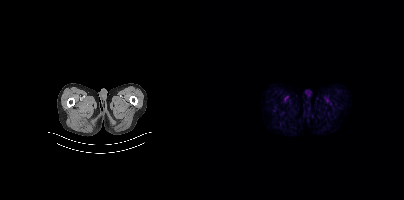
Paired axial CT (left) and PSMA PET (right), 18F-PSMA tracer. Acquired on Siemens Biograph mCT Flow 20. PET matrix 200×200, 4.1 mm in-plane voxel size. This slice has no annotated PSMA-avid lesion.